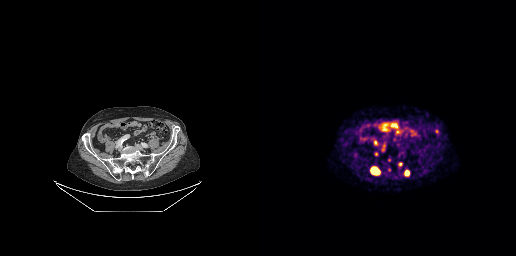
Paired axial CT (left) and PSMA PET (right), 68Ga-PSMA tracer.
Coordinates are pixels of the whole 516×256 image, on the PET (right) panel. PSMA-avid tumor lesion bounding boxes (partial; 2 more foci not listed):
| # | x0 | y0 | x1 | y1 |
|---|---|---|---|---|
| 1 | 371 | 167 | 379 | 174 |
| 2 | 374 | 140 | 377 | 145 |
| 3 | 435 | 129 | 438 | 133 |
| 4 | 398 | 162 | 402 | 166 |
| 5 | 405 | 171 | 408 | 175 |
Small PSMA-avid foci (2 to 4 PET voxels across) near (center x, center y): (383, 149); (376, 154); (389, 159).